modality: PSMA PET/CT | tracer: 18F-PSMA | view: axial | PET matrix: 256×256
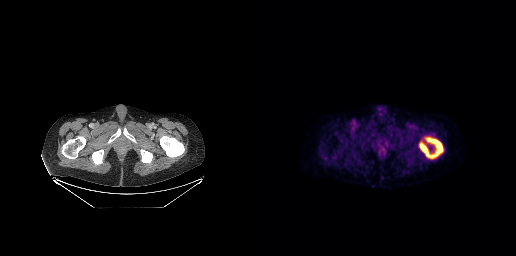
Coordinates are pixels of the whole 516×256 image, on the PET (right) panel. PSMA-avid tumor lesion bounding box (x0,y0,x1,y1): [419,137,443,158].